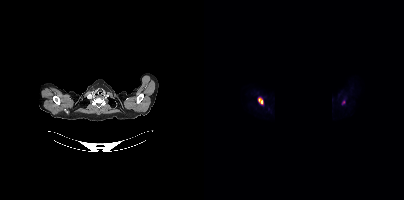
An anonymization step blacked out a rectangle in this scan.
Coordinates are pixels of the whole 404×200 image, on the PET (right) panel. PSMA-avid tumor lesion bounding box (x1, y1, x2, y2): x1=258 y1=97 x2=263 y2=104.